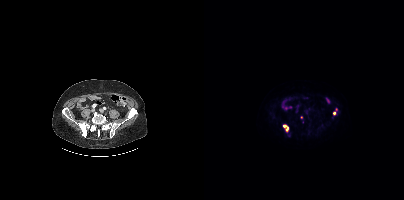
- Two-panel axial: CT | PSMA PET, [18F]PSMA-1007 tracer
- acquired on Siemens Biograph mCT Flow 20
- slice 125 of 389
Findings: Coordinates are pixels of the whole 404×200 image, on the PET (right) panel. (showing 2 of 3 foci) PSMA-avid tumor lesion bounding box (x0,y0,x1,y1): [283,124,288,131]. Small PSMA-avid focus (2 to 4 PET voxels across) near (center x, center y): (334, 113).